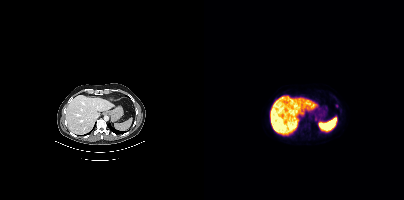
Coordinates are pixels of the whole 404×200 image, on the PET (right) panel. Small PSMA-avid focus (2 to 4 PET voxels across) near (center x, center y): (315, 119).